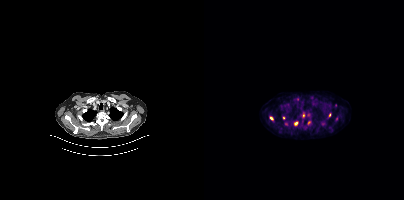
Coordinates are pixels of the whole 404×200 image, on the PET (right) panel. PSMA-avid tumor lesion bounding boxes:
| # | x0 | y0 | x1 | y1 |
|---|---|---|---|---|
| 1 | 294 | 121 | 297 | 125 |
| 2 | 270 | 116 | 273 | 120 |
Small PSMA-avid foci (2 to 4 PET voxels across) near (center x, center y): (309, 122); (303, 115); (329, 115); (283, 117).
Two-panel axial: CT | PSMA PET, 18F tracer. Slice 325 of 405. PET matrix 200×200, 4.1 mm in-plane voxel size.